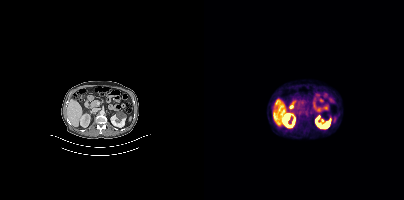
Findings: Negative for PSMA-avid disease on this slice.
- Two-panel axial: CT | PSMA PET, [18F]PSMA-1007 tracer
- acquired on Siemens Biograph mCT Flow 20
- slice 192 of 387